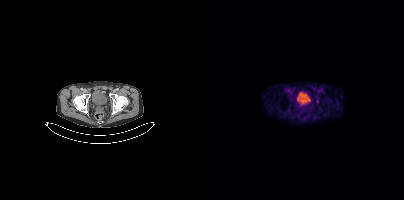
{"modality":"PSMA PET/CT","view":"axial","tracer":"18F","image_size":[404,200],"boxes_on":"pet_panel","coord_format":"x0,y0,x1,y1","lesion_bboxes":[],"small_foci_centers":[[317,101]]}